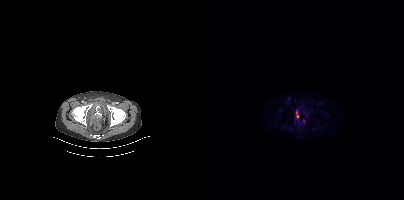
{"modality":"PSMA PET/CT","view":"axial","tracer":"18F","image_size":[404,200],"boxes_on":"pet_panel","coord_format":"x0,y0,x1,y1","partial":true,"lesion_bboxes":[[296,111,298,117]],"small_foci_centers":[[304,120]]}